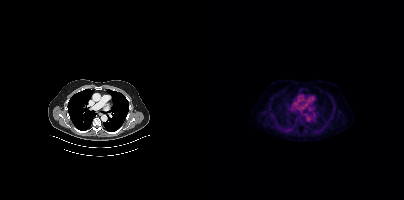
{"modality":"PSMA PET/CT","view":"axial","tracer":"18F-PSMA","image_size":[404,200],"boxes_on":"pet_panel","coord_format":"x0,y0,x1,y1","psma_avid_lesions":false}